Technique: Paired axial CT (left) and PSMA PET (right), 18F-PSMA tracer. PET matrix 200×200, 4.1 mm in-plane voxel size.
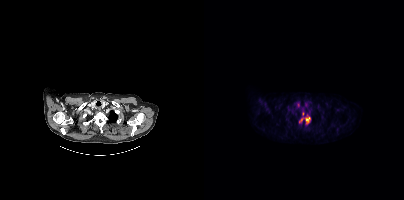
Findings: Coordinates are pixels of the whole 404×200 image, on the PET (right) panel. (showing 2 of 3 foci) PSMA-avid tumor lesion bounding boxes (x0, y0)-(x1, y1): (305, 115)-(310, 123) | (299, 118)-(303, 122).